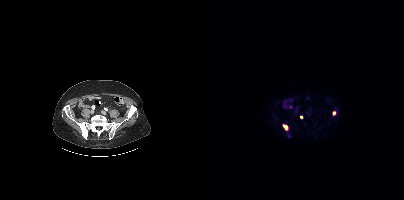
{"modality":"PSMA PET/CT","view":"axial","tracer":"[18F]PSMA-1007","image_size":[404,200],"boxes_on":"pet_panel","coord_format":"x0,y0,x1,y1","lesion_bboxes":[[283,124,288,130]],"small_foci_centers":[[334,113],[301,117]]}